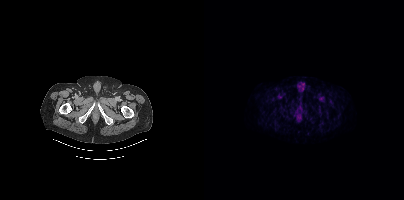
Findings: No PSMA-avid tumor lesions on this slice.
Technique: Left: CT. Right: PSMA PET, same axial level, 18F-PSMA tracer. acquired on Siemens Biograph mCT Flow 20. slice position z = -1521 mm.